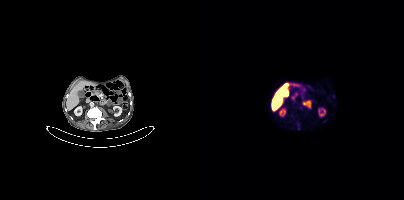
No PSMA-avid tumor lesions on this slice. Left: CT. Right: PSMA PET, same axial level, 18F-PSMA tracer. Acquired on Siemens Biograph mCT Flow 20.